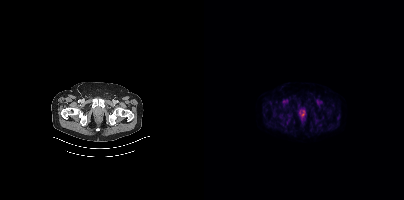
Paired axial CT (left) and PSMA PET (right), [18F]PSMA-1007 tracer. PET matrix 200×200, 4.1 mm in-plane voxel size. No PSMA-avid tumor lesions on this slice.